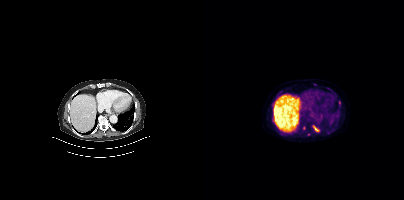
Left: CT. Right: PSMA PET, same axial level, 18F-PSMA tracer.
Coordinates are pixels of the whole 404×200 image, on the PET (right) panel. PSMA-avid tumor lesion bounding boxes (partial; 1 more focus not listed):
| # | x0 | y0 | x1 | y1 |
|---|---|---|---|---|
| 1 | 313 | 125 | 319 | 131 |
Small PSMA-avid foci (2 to 4 PET voxels across) near (center x, center y): (304, 128); (277, 96); (339, 102).